- Left: CT. Right: PSMA PET, same axial level, 18F-PSMA tracer
- slice 209 of 413
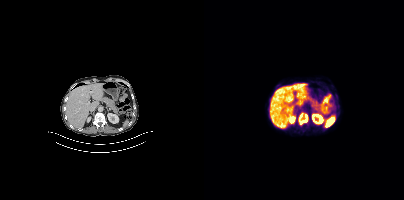
Findings: Coordinates are pixels of the whole 404×200 image, on the PET (right) panel. PSMA-avid tumor lesion bounding box (x0,y0,x1,y1): [299,113,307,124].